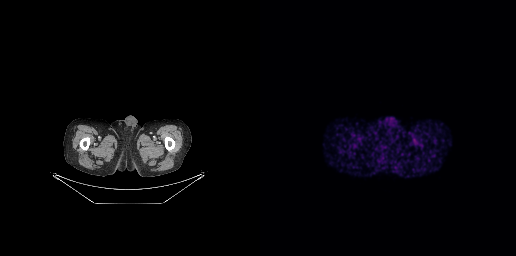
- Two-panel axial: CT | PSMA PET, [68Ga]Ga-PSMA-11 tracer
- acquired on GE Discovery 690
Findings: No tumor lesions annotated on this slice.